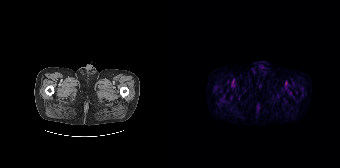
No tumor lesions annotated on this slice. Two-panel axial: CT | PSMA PET, 18F tracer.